Two-panel axial: CT | PSMA PET, 18F tracer. Acquired on Siemens Biograph mCT Flow 20. PET matrix 200×200, 4.1 mm in-plane voxel size.
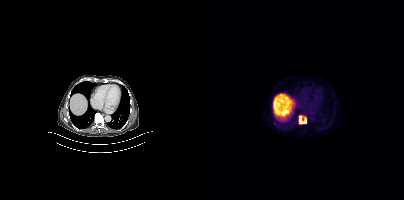
Coordinates are pixels of the whole 404×200 image, on the PET (right) panel. PSMA-avid tumor lesion bounding boxes:
| # | x0 | y0 | x1 | y1 |
|---|---|---|---|---|
| 1 | 298 | 115 | 306 | 124 |
Small PSMA-avid focus (2 to 4 PET voxels across) near (center x, center y): (274, 123).